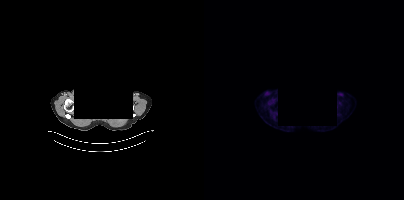
No PSMA-avid tumor lesions on this slice. Two-panel axial: CT | PSMA PET, [18F]PSMA-1007 tracer. Acquired on Siemens Biograph mCT Flow 20. The face region was removed for patient privacy by blanking a rectangle over the head.